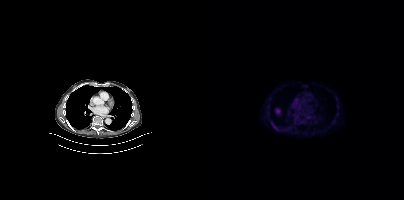
Technique: Paired axial CT (left) and PSMA PET (right), 18F-PSMA tracer. acquired on Siemens Biograph mCT Flow 20. slice position z = -540 mm. PET matrix 200×200, 4.1 mm in-plane voxel size.
Findings: Coordinates are pixels of the whole 404×200 image, on the PET (right) panel. Small PSMA-avid focus (2 to 4 PET voxels across) near (center x, center y): (274, 126).